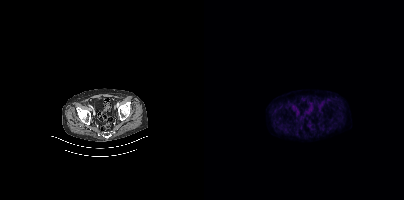
modality: PSMA PET/CT | tracer: [18F]PSMA-1007 | view: axial
No tumor lesions annotated on this slice.